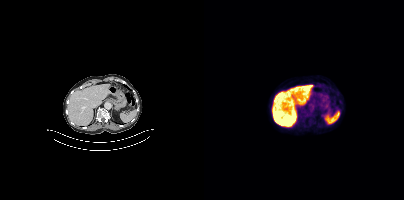
- Two-panel axial: CT | PSMA PET, 18F tracer
- acquired on Siemens Biograph mCT Flow 20
- PET matrix 200×200, 4.1 mm in-plane voxel size
Findings: No tumor lesions annotated on this slice.